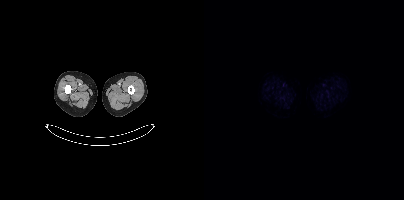
Findings: No PSMA-avid tumor lesions on this slice.
- Left: CT. Right: PSMA PET, same axial level, 18F tracer
- slice 9 of 421